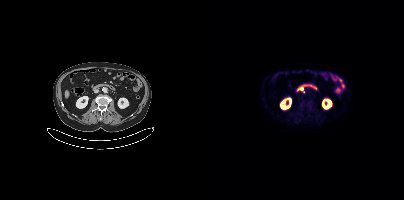
Negative for PSMA-avid disease on this slice.